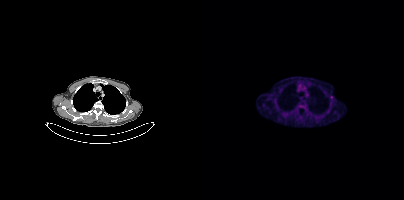
{"image_size":[404,200],"boxes_on":"pet_panel","coord_format":"x0,y0,x1,y1","lesion_bboxes":[],"small_foci_centers":[[331,97]],"modality":"PSMA PET/CT","view":"axial","tracer":"[18F]PSMA-1007"}